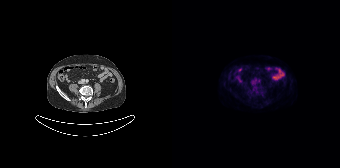
{"modality":"PSMA PET/CT","view":"axial","tracer":"18F-PSMA","image_size":[340,168],"boxes_on":"pet_panel","coord_format":"x0,y0,x1,y1","psma_avid_lesions":false}